Left: CT. Right: PSMA PET, same axial level, 68Ga-PSMA tracer. PET matrix 256×256, 2.7 mm in-plane voxel size.
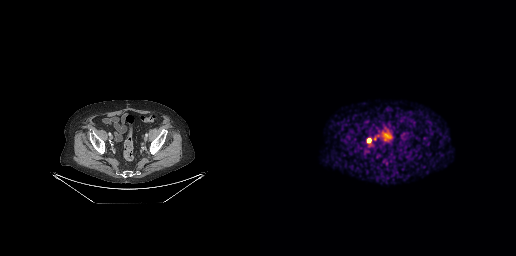
Coordinates are pixels of the whole 516×256 image, on the PET (right) panel. Small PSMA-avid focus (2 to 4 PET voxels across) near (center x, center y): (369, 140).